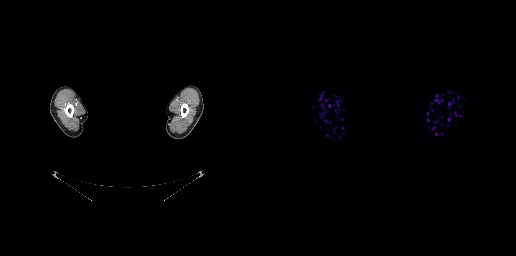
{"modality":"PSMA PET/CT","view":"axial","tracer":"[68Ga]Ga-PSMA-11","image_size":[516,256],"boxes_on":"pet_panel","coord_format":"x0,y0,x1,y1","redaction":"head region blanked (face removed)","psma_avid_lesions":false}